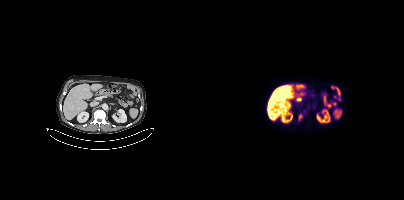
Coordinates are pixels of the whole 404×200 image, on the PET (right) panel. PSMA-avid tumor lesion bounding box (x0, y0)-(x1, y1): (299, 114)-(302, 120).